- Two-panel axial: CT | PSMA PET, 18F tracer
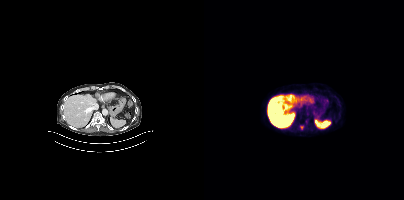
Findings: Coordinates are pixels of the whole 404×200 image, on the PET (right) panel. Small PSMA-avid focus (2 to 4 PET voxels across) near (center x, center y): (301, 127).